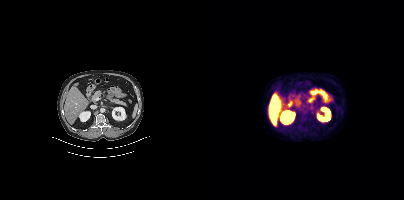
- Two-panel axial: CT | PSMA PET, 18F-PSMA tracer
- slice 187 of 397
- PET matrix 200×200, 4.1 mm in-plane voxel size
Findings: This slice has no annotated PSMA-avid lesion.